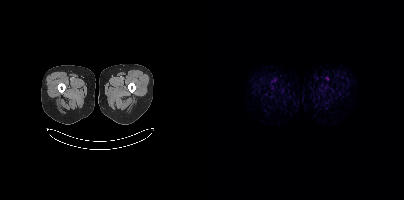
No tumor lesions annotated on this slice.